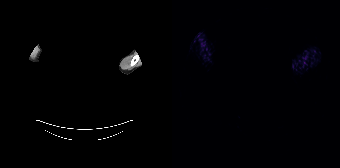
Left: CT. Right: PSMA PET, same axial level, 68Ga-PSMA tracer. Face de-identified by blanking a block of the head. This slice has no annotated PSMA-avid lesion.